Two-panel axial: CT | PSMA PET, [18F]PSMA-1007 tracer. Acquired on Siemens Biograph mCT Flow 20.
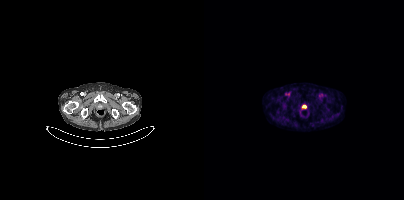
Coordinates are pixels of the whole 404×200 image, on the PET (right) panel. PSMA-avid tumor lesion bounding boxes:
| # | x0 | y0 | x1 | y1 |
|---|---|---|---|---|
| 1 | 302 | 105 | 306 | 108 |